Technique: Left: CT. Right: PSMA PET, same axial level, 18F-PSMA tracer. acquired on Siemens Biograph mCT Flow 20. slice position z = -328 mm.
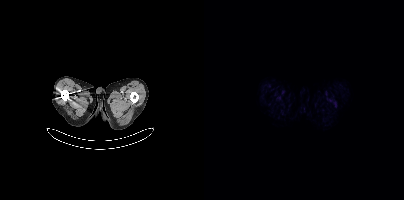
Findings: Negative for PSMA-avid disease on this slice.